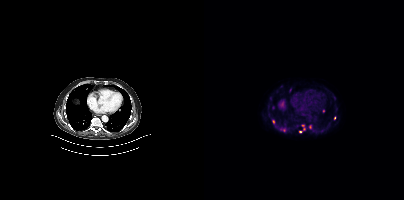
Coordinates are pixels of the whole 404×200 image, on the PET (right) panel. (showing 7 of 10 foci) Small PSMA-avid foci (2 to 4 PET voxels across) near (center x, center y): (310, 126) | (284, 130) | (323, 111) | (300, 131) | (273, 121) | (290, 89) | (334, 117).